- face de-identified by blanking a block of the head
- Paired axial CT (left) and PSMA PET (right), [68Ga]Ga-PSMA-11 tracer
- acquired on GE Discovery 690
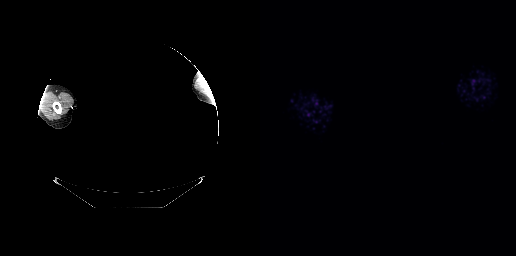
Findings: Negative for PSMA-avid disease on this slice.